modality: PSMA PET/CT | tracer: 68Ga-PSMA | view: axial
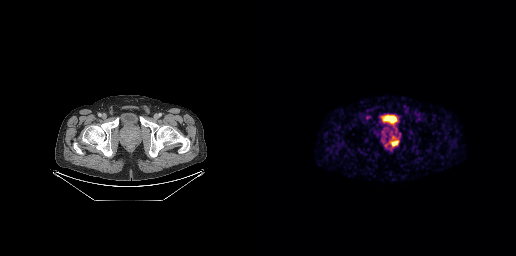
Coordinates are pixels of the whole 516×256 image, on the PET (right) panel. PSMA-avid tumor lesion bounding box (x0,y0,x1,y1): [392,142,397,145].